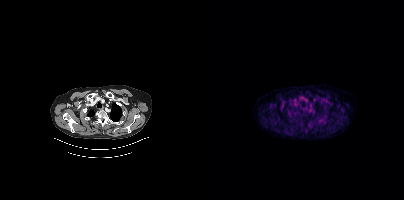
Findings: This slice has no annotated PSMA-avid lesion.
Technique: Left: CT. Right: PSMA PET, same axial level, 18F tracer. acquired on Siemens Biograph mCT Flow 20.